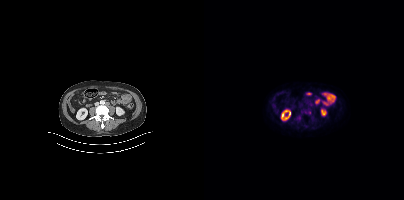
Findings: Only PSMA-avid lesion pieces thinner than 2 PET voxels on this slice (not listed).
Technique: Paired axial CT (left) and PSMA PET (right), [18F]PSMA-1007 tracer. acquired on Siemens Biograph mCT Flow 20. PET matrix 200×200, 4.1 mm in-plane voxel size.